Technique: Two-panel axial: CT | PSMA PET, [18F]PSMA-1007 tracer. PET matrix 256×256, 2.7 mm in-plane voxel size.
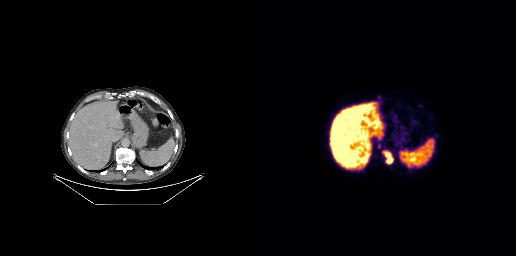
Findings: Coordinates are pixels of the whole 516×256 image, on the PET (right) panel. PSMA-avid tumor lesion bounding boxes (x1, y1, x2, y2): x1=383 y1=151 x2=393 y2=163; x1=378 y1=143 x2=381 y2=148. Small PSMA-avid foci (2 to 4 PET voxels across) near (center x, center y): (379, 97); (362, 168).